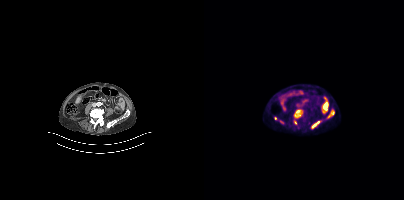
Findings: Coordinates are pixels of the whole 404×200 image, on the PET (right) panel. PSMA-avid tumor lesion bounding boxes (x0,y0,x1,y1): [293,109,302,118]; [294,120,296,124].
- Paired axial CT (left) and PSMA PET (right), 18F-PSMA tracer
- acquired on Siemens Biograph mCT Flow 20